Technique: Paired axial CT (left) and PSMA PET (right), 18F-PSMA tracer. PET matrix 200×200, 4.1 mm in-plane voxel size.
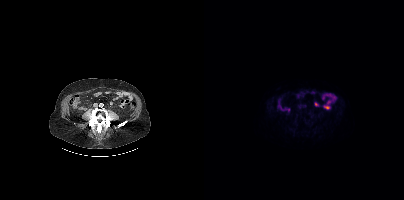
Findings: No tumor lesions annotated on this slice.